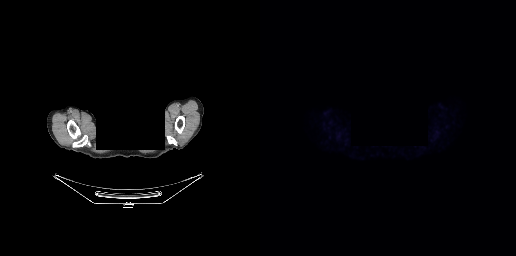
Technique: Left: CT. Right: PSMA PET, same axial level, 18F tracer.
Note: Facial anatomy redacted by setting a rectangular region of the head to black.
Findings: Negative for PSMA-avid disease on this slice.